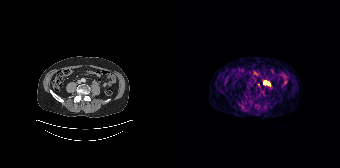
{"modality":"PSMA PET/CT","view":"axial","tracer":"68Ga-PSMA","image_size":[340,168],"boxes_on":"pet_panel","coord_format":"x0,y0,x1,y1","lesion_bboxes":[[264,81,269,84]]}